Left: CT. Right: PSMA PET, same axial level, 18F-PSMA tracer. Acquired on Siemens Biograph mCT Flow 20.
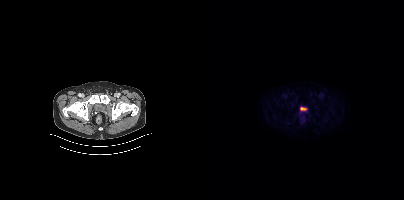
Coordinates are pixels of the whole 404×200 image, on the PET (right) panel. Small PSMA-avid focus (2 to 4 PET voxels across) near (center x, center y): (300, 114).